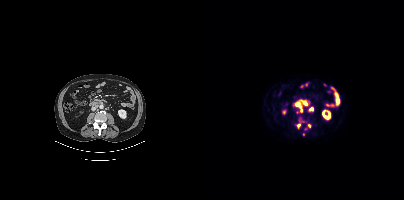
{"modality":"PSMA PET/CT","view":"axial","tracer":"18F-PSMA","image_size":[404,200],"boxes_on":"pet_panel","coord_format":"x0,y0,x1,y1","lesion_bboxes":[[297,100,309,112],[308,107,313,111],[297,123,300,127]],"small_foci_centers":[[309,125],[303,134]]}